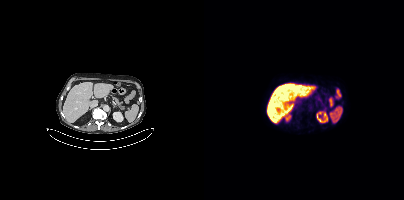
Paired axial CT (left) and PSMA PET (right), 18F tracer. Acquired on Siemens Biograph mCT Flow 20. Slice position z = 62 mm. PET matrix 200×200, 4.1 mm in-plane voxel size. No PSMA-avid tumor lesions on this slice.